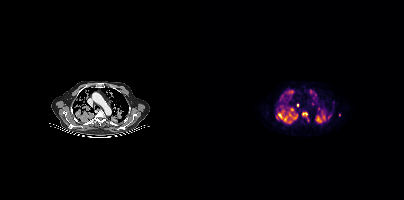
modality: PSMA PET/CT | tracer: 18F | view: axial | PET matrix: 200×200
Coordinates are pixels of the whole 404×200 image, on the PET (right) panel. (showing 11 of 14 foci) PSMA-avid tumor lesion bounding boxes (x0, y0)-(x1, y1): (276, 109)-(287, 121); (316, 115)-(325, 122); (285, 90)-(293, 94); (289, 114)-(297, 119); (302, 112)-(307, 115). Small PSMA-avid foci (2 to 4 PET voxels across) near (center x, center y): (311, 91); (315, 94); (319, 108); (292, 109); (297, 105); (339, 114).